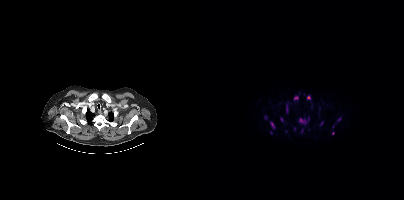
Coordinates are pixels of the whole 404×200 image, on the PET (right) panel. PSMA-avid tumor lesion bounding boxes (partial; 1 more focus not listed):
| # | x0 | y0 | x1 | y1 |
|---|---|---|---|---|
| 1 | 299 | 118 | 306 | 124 |
| 2 | 270 | 121 | 275 | 129 |
| 3 | 294 | 96 | 298 | 100 |
| 4 | 307 | 95 | 310 | 100 |
| 5 | 286 | 105 | 287 | 112 |
| 6 | 337 | 118 | 341 | 121 |
| 7 | 320 | 121 | 323 | 125 |
Small PSMA-avid foci (2 to 4 PET voxels across) near (center x, center y): (265, 117); (271, 132); (333, 133); (308, 118); (294, 128); (302, 130); (286, 131).
Paired axial CT (left) and PSMA PET (right), 18F-PSMA tracer. Slice position z = -1107 mm.